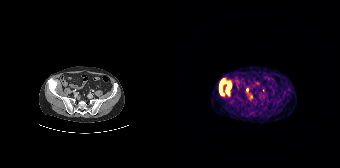
Coordinates are pixels of the whole 340×168 image, on the PET (right) panel. PSMA-avid tumor lesion bounding box (x0,y0,x1,y1): [219,79,231,95]. Small PSMA-avid focus (2 to 4 PET voxels across) near (center x, center y): (247, 89). Left: CT. Right: PSMA PET, same axial level, 68Ga-PSMA tracer. Slice 59 of 195.